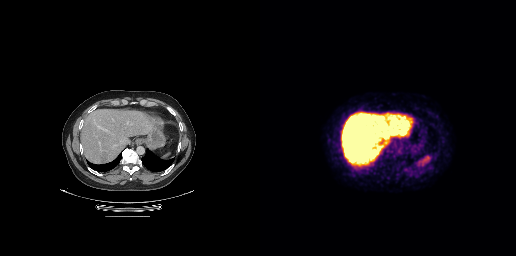
No tumor lesions annotated on this slice. Two-panel axial: CT | PSMA PET, 18F tracer. Slice 156 of 263.